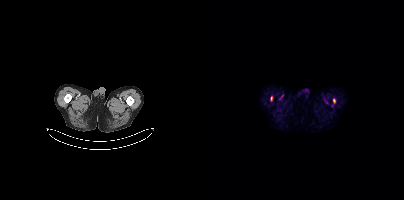
Coordinates are pixels of the whole 404×200 image, on the PET (right) panel. PSMA-avid tumor lesion bounding box (x1, y1, x2, y2): x1=270 y1=96 x2=272 y2=101. Small PSMA-avid focus (2 to 4 PET voxels across) near (center x, center y): (334, 100).